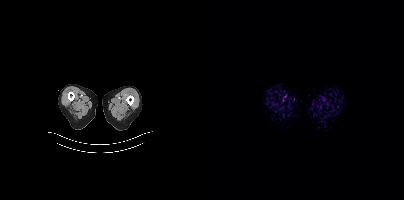
Two-panel axial: CT | PSMA PET, 18F tracer. Acquired on Siemens Biograph mCT Flow 20. Slice 2 of 421. Negative for PSMA-avid disease on this slice.